Technique: Paired axial CT (left) and PSMA PET (right), [68Ga]Ga-PSMA-11 tracer. PET matrix 168×168, 4.1 mm in-plane voxel size.
Note: De-identified by setting a box covering the face to black before release.
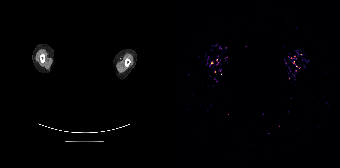
Findings: No tumor lesions annotated on this slice.